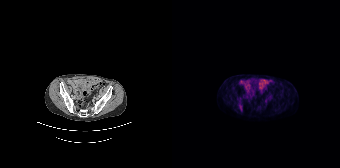
Only PSMA-avid lesion pieces thinner than 2 PET voxels on this slice (not listed). Left: CT. Right: PSMA PET, same axial level, 18F-PSMA tracer. Slice position z = -1545 mm.